Two-panel axial: CT | PSMA PET, [18F]PSMA-1007 tracer. Slice position z = -996 mm.
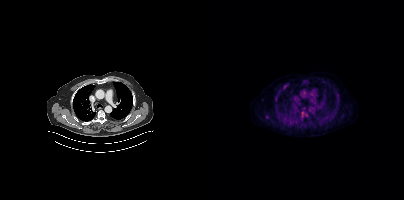
Coordinates are pixels of the whole 404×200 image, on the PET (right) panel. PSMA-avid tumor lesion bounding boxes (partial; 2 more foci not listed):
| # | x0 | y0 | x1 | y1 |
|---|---|---|---|---|
| 1 | 301 | 111 | 307 | 117 |